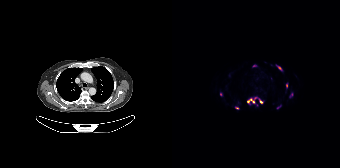
Technique: Paired axial CT (left) and PSMA PET (right), 18F tracer. PET matrix 168×168, 4.1 mm in-plane voxel size.
Findings: Coordinates are pixels of the whole 340×168 image, on the PET (right) panel. (showing 6 of 8 foci) PSMA-avid tumor lesion bounding boxes (x1, y1, x2, y2): x1=247 y1=97 x2=263 y2=104 / x1=276 y1=65 x2=282 y2=70 / x1=286 y1=83 x2=287 y2=87 / x1=290 y1=93 x2=292 y2=97. Small PSMA-avid foci (2 to 4 PET voxels across) near (center x, center y): (236, 108) / (221, 94).